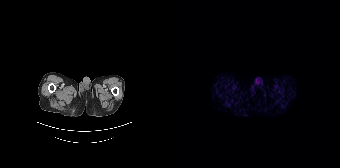
Negative for PSMA-avid disease on this slice.